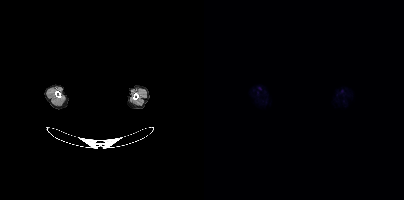
Findings: No PSMA-avid tumor lesions on this slice.
- an anonymization step blacked out a rectangle over the head in this scan
- Paired axial CT (left) and PSMA PET (right), [18F]PSMA-1007 tracer